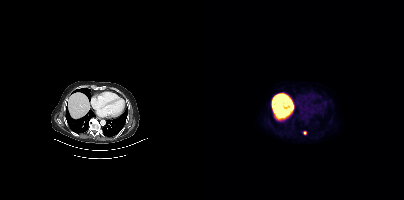
{"modality":"PSMA PET/CT","view":"axial","tracer":"[18F]PSMA-1007","image_size":[404,200],"boxes_on":"pet_panel","coord_format":"x0,y0,x1,y1","lesion_bboxes":[],"small_foci_centers":[[304,132]]}